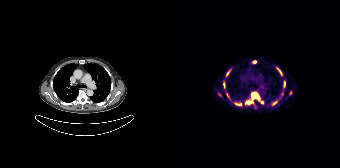
Coordinates are pixels of the whole 340×168 image, on the PET (right) panel. (showing 8 of 10 foci) PSMA-avid tumor lesion bounding boxes (x0,y0,x1,y1): [252,92,258,99]; [277,68,282,74]; [284,81,285,86]; [273,101,277,104]. Small PSMA-avid foci (2 to 4 PET voxels across) near (center x, center y): (290, 92); (249, 102); (254, 61); (227, 73).
modality: PSMA PET/CT | tracer: 68Ga | view: axial | PET matrix: 168×168